Technique: Left: CT. Right: PSMA PET, same axial level, 18F tracer. slice 273 of 383. PET matrix 200×200, 4.1 mm in-plane voxel size.
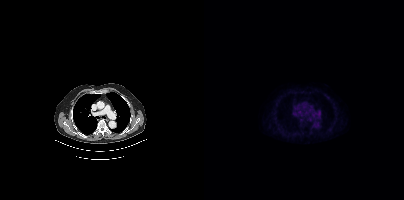
Findings: No tumor lesions annotated on this slice.